modality: PSMA PET/CT | tracer: 18F | view: axial | PET matrix: 256×256
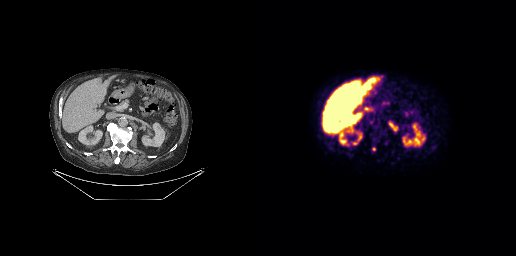
Coordinates are pixels of the whole 516×256 image, on the PET (right) panel. PSMA-avid tumor lesion bounding box (x1, y1, x2, y2): x1=388 y1=121 x2=398 y2=131. Small PSMA-avid focus (2 to 4 PET voxels across) near (center x, center y): (373, 148).